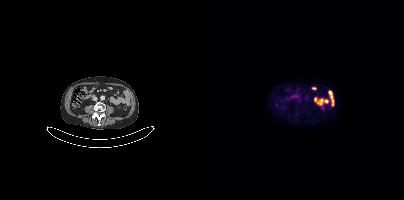
No PSMA-avid tumor lesions on this slice.